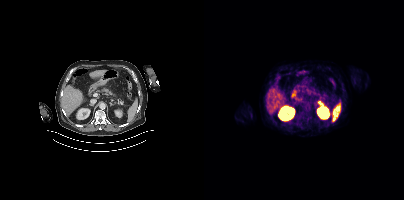
{"modality":"PSMA PET/CT","view":"axial","tracer":"[68Ga]Ga-PSMA-11","image_size":[404,200],"boxes_on":"pet_panel","coord_format":"x0,y0,x1,y1","psma_avid_lesions":false}